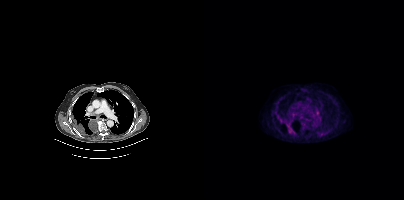
Findings: Coordinates are pixels of the whole 404×200 image, on the PET (right) panel. PSMA-avid tumor lesion bounding box (x0, y0)-(x1, y1): (286, 123)-(294, 133). Small PSMA-avid foci (2 to 4 PET voxels across) near (center x, center y): (292, 115); (282, 121).
Technique: Two-panel axial: CT | PSMA PET, 18F-PSMA tracer. acquired on Siemens Biograph mCT Flow 20. PET matrix 200×200, 4.1 mm in-plane voxel size.